Technique: Paired axial CT (left) and PSMA PET (right), 18F tracer. acquired on Siemens Biograph mCT Flow 20. PET matrix 200×200, 4.1 mm in-plane voxel size.
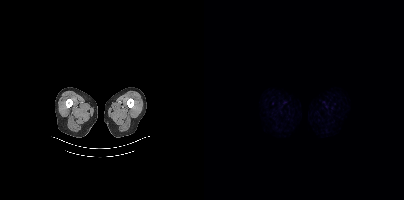
Findings: No PSMA-avid tumor lesions on this slice.